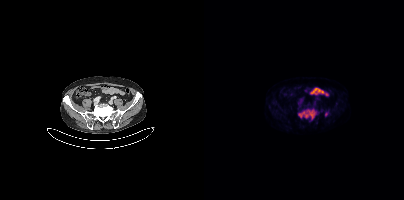
Left: CT. Right: PSMA PET, same axial level, 18F tracer. PET matrix 200×200, 4.1 mm in-plane voxel size. Coordinates are pixels of the whole 404×200 image, on the PET (right) panel. PSMA-avid tumor lesion bounding box (x1, y1, x2, y2): x1=298 y1=109 x2=315 y2=119. Small PSMA-avid focus (2 to 4 PET voxels across) near (center x, center y): (326, 114).